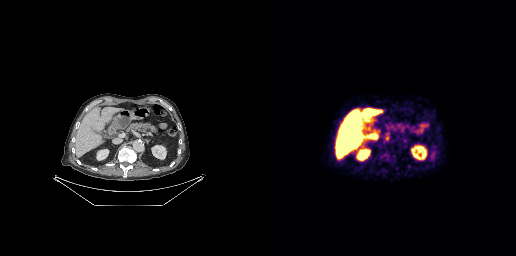
Left: CT. Right: PSMA PET, same axial level, 18F tracer. Slice 144 of 263. PET matrix 256×256, 2.7 mm in-plane voxel size. Negative for PSMA-avid disease on this slice.